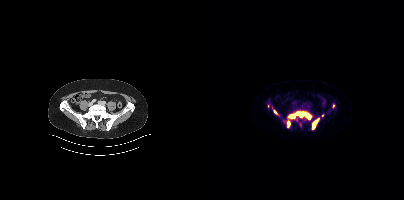
{"modality":"PSMA PET/CT","view":"axial","tracer":"18F","image_size":[404,200],"boxes_on":"pet_panel","coord_format":"x0,y0,x1,y1","partial":true,"lesion_bboxes":[[288,111,311,119],[312,117,319,129],[287,120,290,127],[274,110,277,114]],"small_foci_centers":[[322,115],[333,106]]}